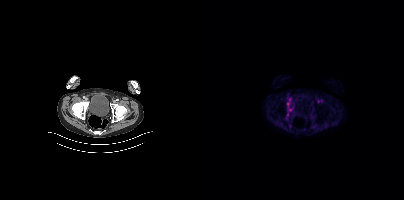
- Left: CT. Right: PSMA PET, same axial level, [18F]PSMA-1007 tracer
- slice 71 of 421
Findings: This slice has no annotated PSMA-avid lesion.